Technique: Two-panel axial: CT | PSMA PET, 18F tracer. acquired on Siemens Biograph mCT Flow 20.
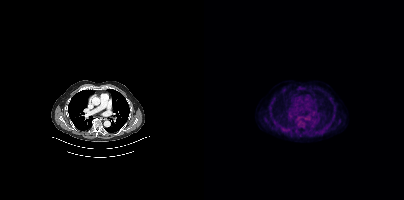
Findings: This slice has no annotated PSMA-avid lesion.